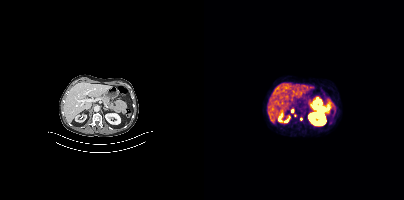
Technique: Paired axial CT (left) and PSMA PET (right), 68Ga tracer. slice position z = -1180 mm. PET matrix 200×200, 4.1 mm in-plane voxel size.
Findings: Coordinates are pixels of the whole 404×200 image, on the PET (right) panel. (showing 2 of 3 foci) Small PSMA-avid foci (2 to 4 PET voxels across) near (center x, center y): (300, 119); (292, 110).